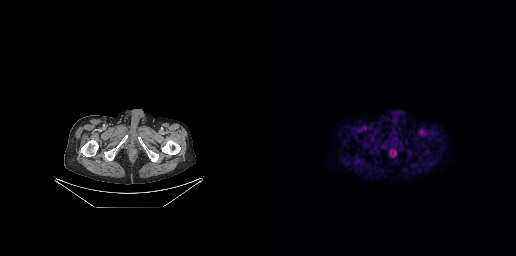
No tumor lesions annotated on this slice. Paired axial CT (left) and PSMA PET (right), [18F]PSMA-1007 tracer. PET matrix 256×256, 2.7 mm in-plane voxel size.